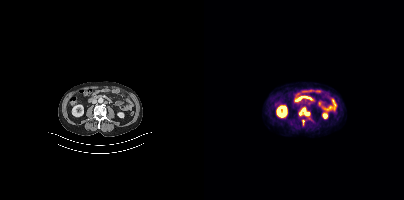
{"image_size":[404,200],"boxes_on":"pet_panel","coord_format":"x0,y0,x1,y1","lesion_bboxes":[[299,107,309,116],[302,120,304,124]],"modality":"PSMA PET/CT","view":"axial","tracer":"[18F]PSMA-1007"}